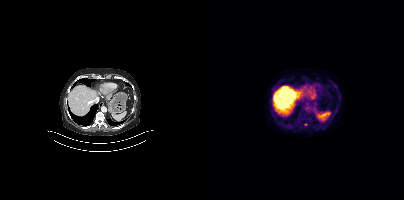
Coordinates are pixels of the whole 404×200 image, on the PET (right) panel. Small PSMA-avid focus (2 to 4 PET voxels across) near (center x, center y): (305, 124).